Technique: Two-panel axial: CT | PSMA PET, 18F-PSMA tracer. acquired on Siemens Biograph mCT Flow 20. slice 43 of 466.
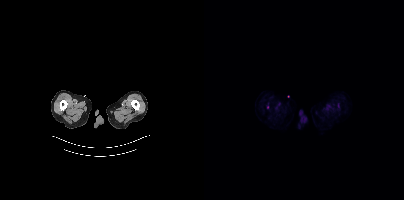
Findings: Only PSMA-avid lesion pieces thinner than 2 PET voxels on this slice (not listed).